Two-panel axial: CT | PSMA PET, 18F-PSMA tracer. Acquired on Siemens Biograph mCT Flow 20. PET matrix 200×200, 4.1 mm in-plane voxel size.
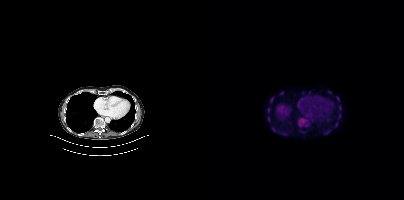
Coordinates are pixels of the whole 404×200 image, on the PET (right) panel. PSMA-avid tumor lesion bounding boxes:
| # | x0 | y0 | x1 | y1 |
|---|---|---|---|---|
| 1 | 270 | 98 | 273 | 102 |
| 2 | 339 | 106 | 341 | 110 |
| 3 | 267 | 108 | 269 | 112 |
| 4 | 338 | 113 | 340 | 118 |
Small PSMA-avid foci (2 to 4 PET voxels across) near (center x, center y): (338, 99); (271, 127).